Paired axial CT (left) and PSMA PET (right), 18F-PSMA tracer. PET matrix 256×256, 2.7 mm in-plane voxel size.
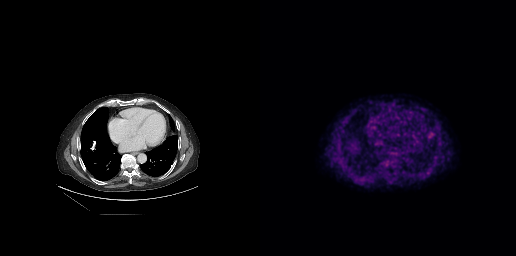
Coordinates are pixels of the whole 516×256 image, on the PET (right) panel. PSMA-avid tumor lesion bounding box (x0, y0)-(x1, y1): (372, 175)-(376, 179).